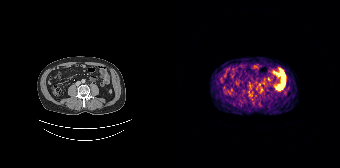
Left: CT. Right: PSMA PET, same axial level, 68Ga tracer. Coordinates are pixels of the whole 340×168 image, on the PET (right) panel. Small PSMA-avid focus (2 to 4 PET voxels across) near (center x, center y): (260, 90).